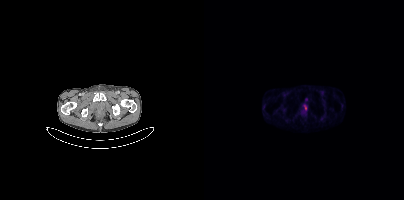
Left: CT. Right: PSMA PET, same axial level, [68Ga]Ga-PSMA-11 tracer. Slice position z = -1692 mm. PET matrix 200×200, 4.1 mm in-plane voxel size.
Coordinates are pixels of the whole 404×200 image, on the PET (right) panel. PSMA-avid tumor lesion bounding boxes:
| # | x0 | y0 | x1 | y1 |
|---|---|---|---|---|
| 1 | 306 | 106 | 307 | 110 |